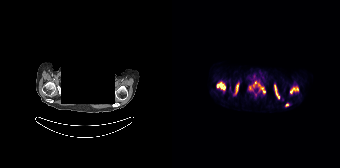
A rectangle over the head was blacked out to remove identifiable facial features. Two-panel axial: CT | PSMA PET, 18F-PSMA tracer. Acquired on Siemens Biograph 64-4R TruePoint. Coordinates are pixels of the whole 340×168 image, on the PET (right) panel. PSMA-avid tumor lesion bounding boxes (x0, y0)-(x1, y1): (249, 81)-(265, 93); (216, 81)-(225, 90); (290, 86)-(298, 94); (274, 84)-(279, 99); (235, 84)-(238, 94). Small PSMA-avid focus (2 to 4 PET voxels across) near (center x, center y): (286, 104).